Technique: Left: CT. Right: PSMA PET, same axial level, [18F]PSMA-1007 tracer.
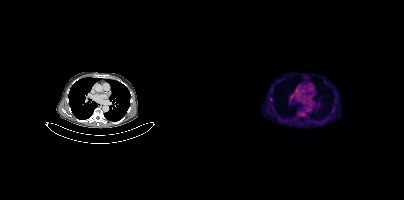
Findings: Coordinates are pixels of the whole 404×200 image, on the PET (right) panel. Small PSMA-avid focus (2 to 4 PET voxels across) near (center x, center y): (270, 99).